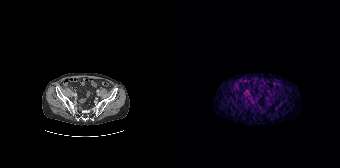
Technique: Paired axial CT (left) and PSMA PET (right), 68Ga-PSMA tracer.
Findings: This slice has no annotated PSMA-avid lesion.